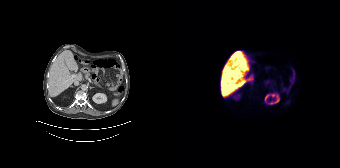
Findings: Negative for PSMA-avid disease on this slice.
Technique: Left: CT. Right: PSMA PET, same axial level, 18F-PSMA tracer. acquired on Siemens Biograph 64-4R TruePoint. slice 91 of 165.